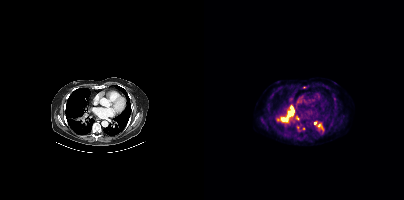
Coordinates are pixels of the whole 404×200 image, on the PET (right) panel. PSMA-avid tumor lesion bounding boxes (x0,y0,x1,y1): [276,105,293,122] [318,124,323,130]. Small PSMA-avid foci (2 to 4 PET voxels across) near (center x, center y): (297, 118) (303, 87) (315, 123) (303, 128) (297, 127).